- Two-panel axial: CT | PSMA PET, 68Ga tracer
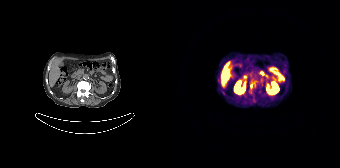
Findings: Coordinates are pixels of the whole 340×168 image, on the PET (right) panel. PSMA-avid tumor lesion bounding box (x0, y0)-(x1, y1): (251, 81)-(256, 87).